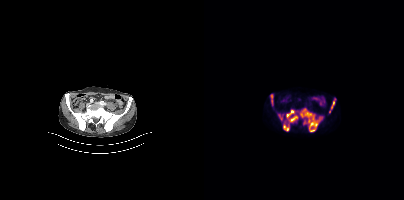
{"modality":"PSMA PET/CT","view":"axial","tracer":"[18F]PSMA-1007","image_size":[404,200],"boxes_on":"pet_panel","coord_format":"x0,y0,x1,y1","lesion_bboxes":[[300,108,323,131],[286,110,298,122],[329,98,336,113],[283,124,289,131],[271,95,272,103],[279,115,282,119]]}